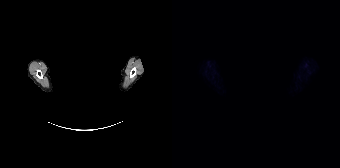
{"image_size":[340,168],"boxes_on":"pet_panel","coord_format":"x0,y0,x1,y1","psma_avid_lesions":false,"modality":"PSMA PET/CT","view":"axial","tracer":"[18F]PSMA-1007","de-identification":"privacy mask over head"}